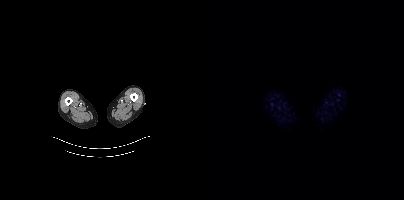
Technique: Two-panel axial: CT | PSMA PET, [18F]PSMA-1007 tracer. slice position z = -1562 mm. PET matrix 200×200, 4.1 mm in-plane voxel size.
Findings: No tumor lesions annotated on this slice.